An anonymization step blacked out a rectangle over the head in this scan. Paired axial CT (left) and PSMA PET (right), 18F-PSMA tracer. Slice 319 of 373.
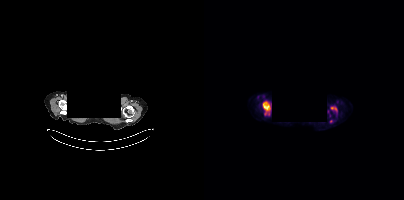
Coordinates are pixels of the whole 404×200 image, on the PET (right) panel. (showing 2 of 4 foci) PSMA-avid tumor lesion bounding boxes (x0, y0)-(x1, y1): (263, 101)-(270, 111); (331, 107)-(336, 110).